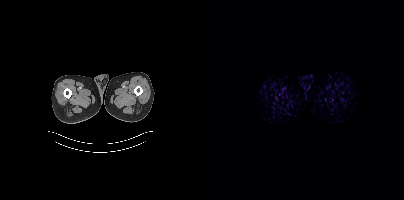
Paired axial CT (left) and PSMA PET (right), 18F tracer. Acquired on Siemens Biograph mCT Flow 20. Negative for PSMA-avid disease on this slice.